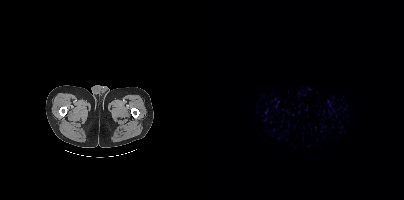
No PSMA-avid tumor lesions on this slice. Paired axial CT (left) and PSMA PET (right), 18F tracer. Acquired on Siemens Biograph mCT Flow 20. Slice 5 of 417.